- Left: CT. Right: PSMA PET, same axial level, 18F tracer
- slice position z = -1269 mm
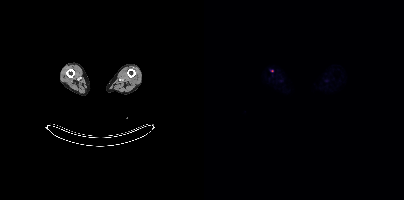
Findings: Only PSMA-avid lesion pieces thinner than 2 PET voxels on this slice (not listed).